Left: CT. Right: PSMA PET, same axial level, [18F]PSMA-1007 tracer. Slice position z = -1225 mm.
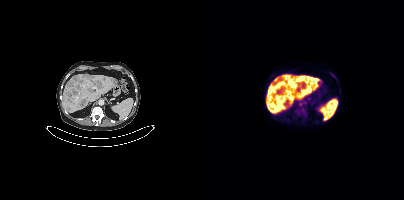
Coordinates are pixels of the whole 404×200 image, on the PET (right) panel. PSMA-avid tumor lesion bounding boxes:
| # | x0 | y0 | x1 | y1 |
|---|---|---|---|---|
| 1 | 295 | 76 | 304 | 82 |
| 2 | 273 | 107 | 279 | 113 |
| 3 | 330 | 73 | 335 | 77 |
Small PSMA-avid focus (2 to 4 PET voxels across) near (center x, center y): (300, 104).